Technique: Two-panel axial: CT | PSMA PET, 18F tracer. acquired on Siemens Biograph mCT Flow 20. PET matrix 200×200, 4.1 mm in-plane voxel size.
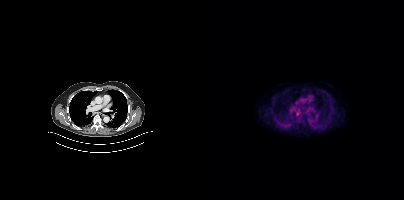
Findings: No PSMA-avid tumor lesions on this slice.